- Left: CT. Right: PSMA PET, same axial level, 18F tracer
- privacy masking over the head, with the pixels inside a rectangle set to black
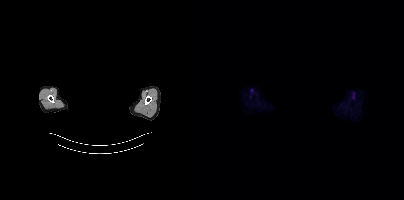
Findings: This slice has no annotated PSMA-avid lesion.